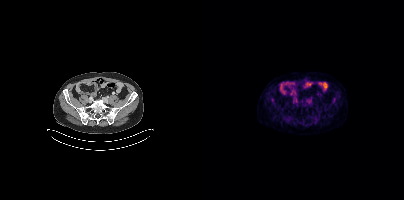
{"modality":"PSMA PET/CT","view":"axial","tracer":"[18F]PSMA-1007","image_size":[404,200],"boxes_on":"pet_panel","coord_format":"x0,y0,x1,y1","psma_avid_lesions":false}